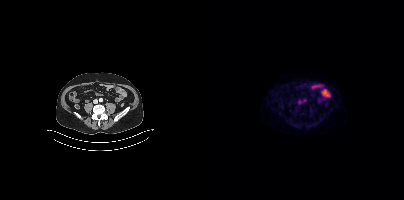
Findings: No tumor lesions annotated on this slice.
Technique: Two-panel axial: CT | PSMA PET, [18F]PSMA-1007 tracer. acquired on Siemens Biograph mCT Flow 20. PET matrix 200×200, 4.1 mm in-plane voxel size.